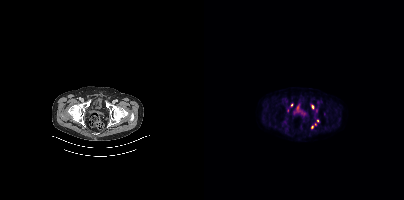
Findings: Coordinates are pixels of the whole 404×200 image, on the PET (right) panel. (showing 4 of 5 foci) Small PSMA-avid foci (2 to 4 PET voxels across) near (center x, center y): (312, 127); (312, 106); (317, 120); (291, 104).
- Two-panel axial: CT | PSMA PET, 18F-PSMA tracer
- slice position z = -920 mm